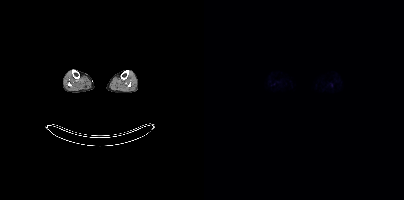
No tumor lesions annotated on this slice.